- Two-panel axial: CT | PSMA PET, 18F-PSMA tracer
- slice position z = -1091 mm
- PET matrix 200×200, 4.1 mm in-plane voxel size
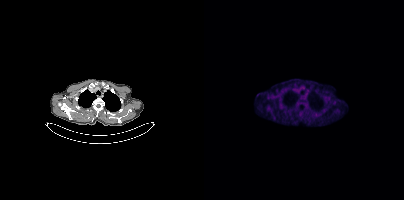
Findings: This slice has no annotated PSMA-avid lesion.